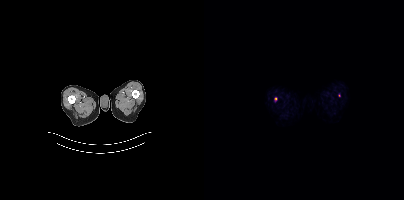
{"image_size":[404,200],"boxes_on":"pet_panel","coord_format":"x0,y0,x1,y1","lesion_bboxes":[],"small_foci_centers":[[275,98],[339,95]],"modality":"PSMA PET/CT","view":"axial","tracer":"[18F]PSMA-1007"}